modality: PSMA PET/CT | tracer: [68Ga]Ga-PSMA-11 | view: axial | PET matrix: 256×256
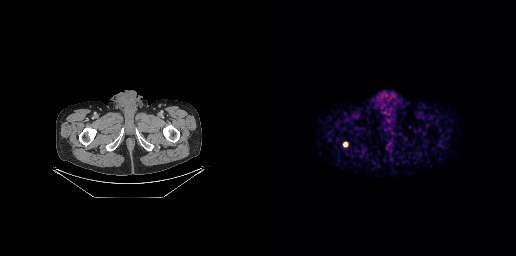
Coordinates are pixels of the whole 516×256 image, on the PET (right) panel. Small PSMA-avid focus (2 to 4 PET voxels across) near (center x, center y): (345, 144).